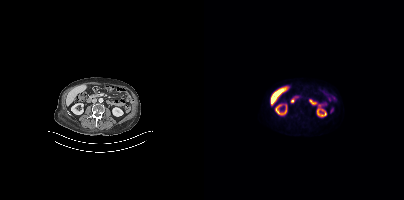
{"modality":"PSMA PET/CT","view":"axial","tracer":"[18F]PSMA-1007","image_size":[404,200],"boxes_on":"pet_panel","coord_format":"x0,y0,x1,y1","psma_avid_lesions":false}